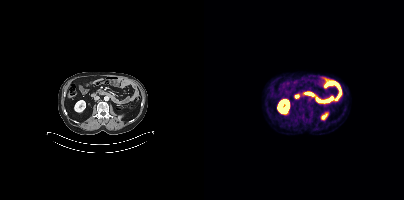
This slice has no annotated PSMA-avid lesion.
modality: PSMA PET/CT | tracer: 68Ga-PSMA | view: axial | PET matrix: 200×200